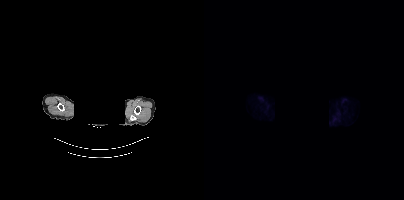
Technique: Paired axial CT (left) and PSMA PET (right), 18F tracer. acquired on Siemens Biograph mCT Flow 20.
Note: De-identified by setting a box covering the face to black before release.
Findings: This slice has no annotated PSMA-avid lesion.